Paired axial CT (left) and PSMA PET (right), 18F tracer.
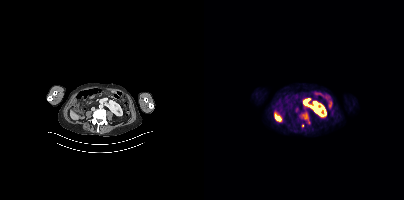
Coordinates are pixels of the whole 404×200 image, on the PET (right) panel. (showing 2 of 3 foci) PSMA-avid tumor lesion bounding box (x1, y1, x2, y2): x1=302 y1=113 x2=308 y2=120. Small PSMA-avid focus (2 to 4 PET voxels across) near (center x, center y): (302, 125).